Paired axial CT (left) and PSMA PET (right), 68Ga tracer. PET matrix 168×168, 4.1 mm in-plane voxel size.
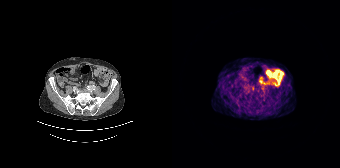
Coordinates are pixels of the whole 340×168 image, on the PET (right) panel. Small PSMA-avid focus (2 to 4 PET voxels across) near (center x, center y): (252, 88).